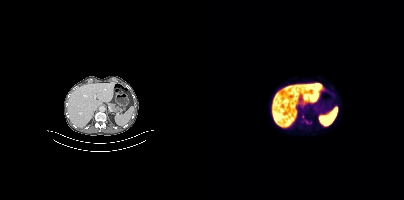
{"modality":"PSMA PET/CT","view":"axial","tracer":"18F-PSMA","image_size":[404,200],"boxes_on":"pet_panel","coord_format":"x0,y0,x1,y1","lesion_bboxes":[],"small_foci_centers":[[302,116],[306,121]]}